Two-panel axial: CT | PSMA PET, 18F tracer. PET matrix 200×200, 4.1 mm in-plane voxel size.
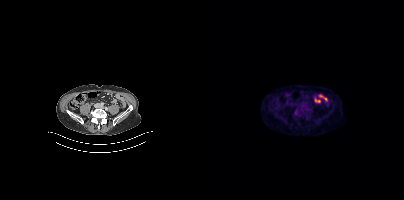
Only PSMA-avid lesion pieces thinner than 2 PET voxels on this slice (not listed).